Left: CT. Right: PSMA PET, same axial level, 68Ga tracer. Acquired on Siemens Biograph 64-4R TruePoint.
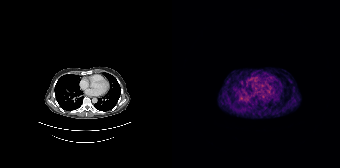
No tumor lesions annotated on this slice.